modality: PSMA PET/CT | tracer: [68Ga]Ga-PSMA-11 | view: axial | PET matrix: 256×256
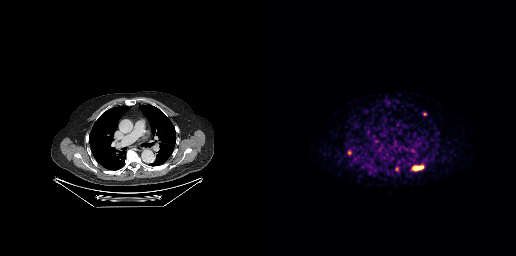
Coordinates are pixels of the whole 516×256 image, on the PET (right) panel. PSMA-avid tumor lesion bounding boxes (x1, y1, x2, y2): x1=413 y1=166 x2=423 y2=170 | x1=347 y1=150 x2=351 y2=154 | x1=395 y1=167 x2=398 y2=171. Small PSMA-avid focus (2 to 4 PET voxels across) near (center x, center y): (424, 113).